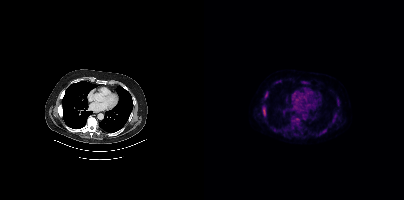
- Two-panel axial: CT | PSMA PET, 18F tracer
- acquired on Siemens Biograph mCT Flow 20
- slice 302 of 462
Findings: Coordinates are pixels of the whole 404×200 image, on the PET (right) panel. (showing 2 of 3 foci) PSMA-avid tumor lesion bounding box (x1, y1, x2, y2): x1=265 y1=91 x2=267 y2=97. Small PSMA-avid focus (2 to 4 PET voxels across) near (center x, center y): (264, 111).